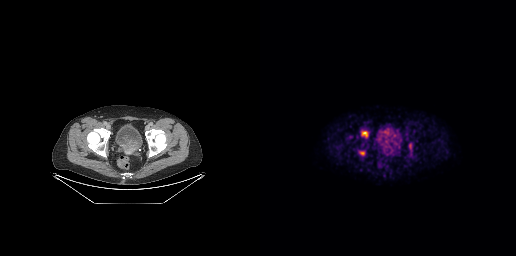
Technique: Left: CT. Right: PSMA PET, same axial level, 18F tracer. PET matrix 256×256, 2.7 mm in-plane voxel size.
Findings: Coordinates are pixels of the whole 516×256 image, on the PET (right) panel. PSMA-avid tumor lesion bounding boxes (x0, y0)-(x1, y1): (362, 131)-(367, 136); (409, 144)-(411, 148). Small PSMA-avid focus (2 to 4 PET voxels across) near (center x, center y): (362, 153).